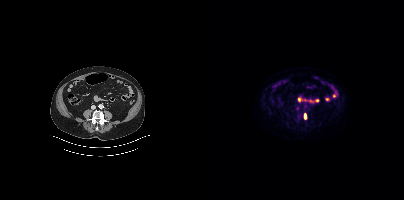
{"modality":"PSMA PET/CT","view":"axial","tracer":"18F","image_size":[404,200],"boxes_on":"pet_panel","coord_format":"x0,y0,x1,y1","lesion_bboxes":[[304,113,306,119]]}